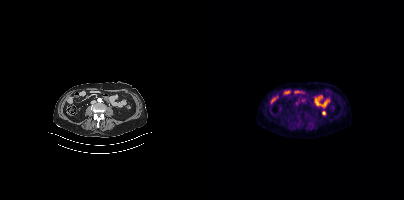
This slice has no annotated PSMA-avid lesion.